Technique: Left: CT. Right: PSMA PET, same axial level, 68Ga tracer. slice 197 of 299. PET matrix 256×256, 2.7 mm in-plane voxel size.
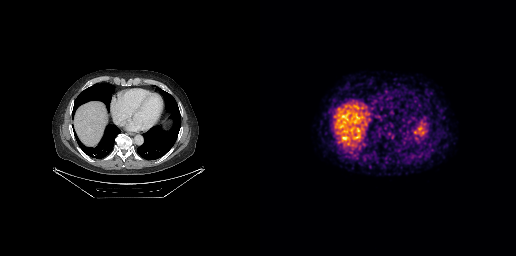
Findings: Negative for PSMA-avid disease on this slice.